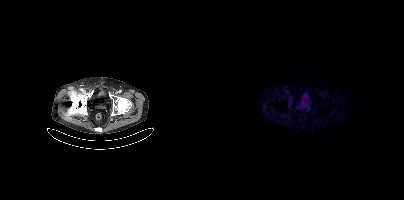
- Paired axial CT (left) and PSMA PET (right), [18F]PSMA-1007 tracer
- slice position z = -218 mm
- PET matrix 200×200, 4.1 mm in-plane voxel size
Findings: No tumor lesions annotated on this slice.